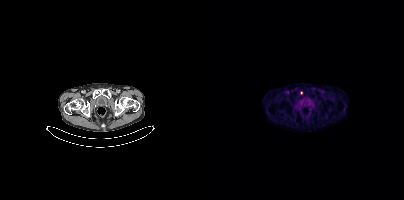
Coordinates are pixels of the whole 404×200 image, on the PET (right) panel. Small PSMA-avid focus (2 to 4 PET voxels across) near (center x, center y): (301, 92).